Paired axial CT (left) and PSMA PET (right), [18F]PSMA-1007 tracer. Slice 367 of 435. PET matrix 200×200, 4.1 mm in-plane voxel size.
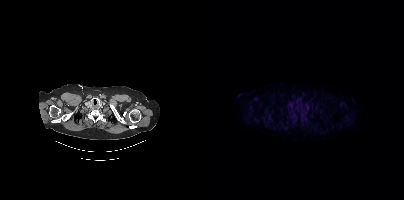
Coordinates are pixels of the whole 404×200 image, on the PET (right) panel. Small PSMA-avid focus (2 to 4 PET voxels across) near (center x, center y): (307, 108).